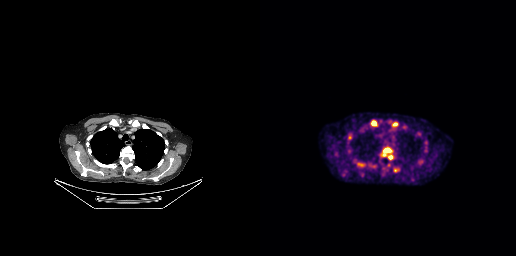
Left: CT. Right: PSMA PET, same axial level, 18F tracer. Slice position z = -218 mm.
Coordinates are pixels of the whole 516×256 image, on the PET (right) panel. PSMA-avid tumor lesion bounding boxes:
| # | x0 | y0 | x1 | y1 |
|---|---|---|---|---|
| 1 | 383 | 147 | 391 | 156 |
| 2 | 371 | 120 | 376 | 125 |
| 3 | 393 | 167 | 397 | 172 |
| 4 | 388 | 155 | 392 | 159 |
| 5 | 372 | 165 | 376 | 168 |
| 6 | 393 | 123 | 397 | 125 |